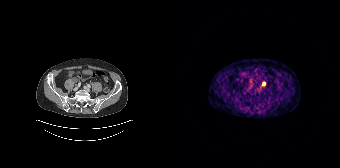
Technique: Two-panel axial: CT | PSMA PET, 68Ga-PSMA tracer. slice 65 of 195.
Findings: Only PSMA-avid lesion pieces thinner than 2 PET voxels on this slice (not listed).